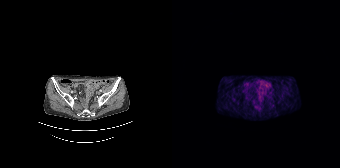
Negative for PSMA-avid disease on this slice. Two-panel axial: CT | PSMA PET, 68Ga tracer. Slice position z = -1288 mm. PET matrix 168×168, 4.1 mm in-plane voxel size.